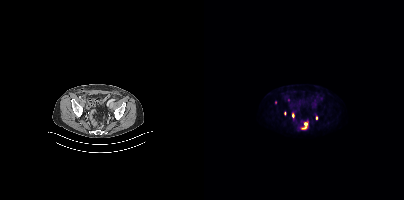
{"modality":"PSMA PET/CT","view":"axial","tracer":"18F","image_size":[404,200],"boxes_on":"pet_panel","coord_format":"x0,y0,x1,y1","partial":true,"lesion_bboxes":[[301,121,308,129],[292,113,294,117]],"small_foci_centers":[[285,113],[316,118],[275,102]]}